Left: CT. Right: PSMA PET, same axial level, 18F tracer. PET matrix 256×256, 2.7 mm in-plane voxel size.
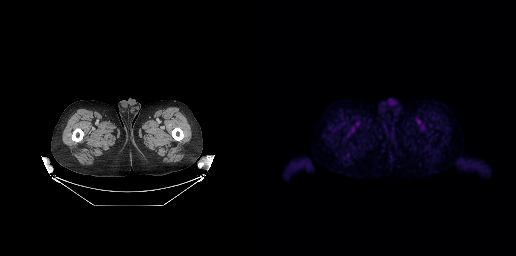
No tumor lesions annotated on this slice.